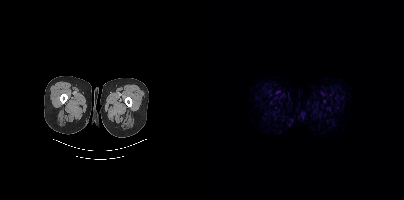
{"image_size":[404,200],"boxes_on":"pet_panel","coord_format":"x0,y0,x1,y1","psma_avid_lesions":false,"modality":"PSMA PET/CT","view":"axial","tracer":"18F-PSMA"}